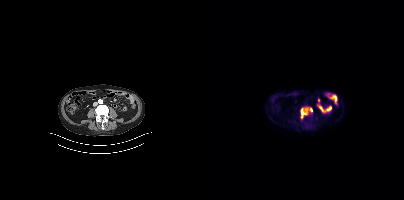
{"modality":"PSMA PET/CT","view":"axial","tracer":"18F","image_size":[404,200],"boxes_on":"pet_panel","coord_format":"x0,y0,x1,y1","lesion_bboxes":[[300,106,312,118]]}